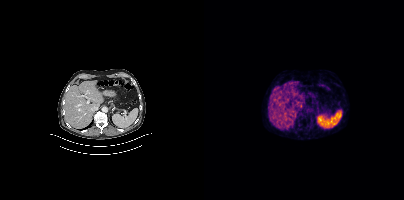
- Two-panel axial: CT | PSMA PET, 68Ga tracer
Findings: This slice has no annotated PSMA-avid lesion.